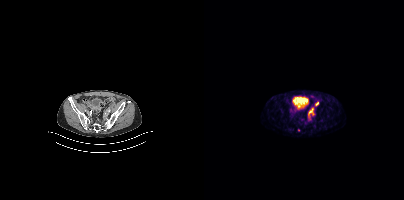
{"modality":"PSMA PET/CT","view":"axial","tracer":"68Ga","image_size":[404,200],"boxes_on":"pet_panel","coord_format":"x0,y0,x1,y1","partial":true,"lesion_bboxes":[[308,108,313,114]],"small_foci_centers":[[316,103]]}